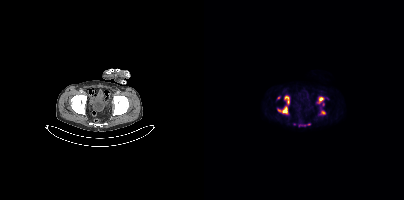
{"modality":"PSMA PET/CT","view":"axial","tracer":"[18F]PSMA-1007","image_size":[404,200],"boxes_on":"pet_panel","coord_format":"x0,y0,x1,y1","partial":true,"lesion_bboxes":[[277,95,289,114],[317,96,323,103],[320,110,325,114]],"small_foci_centers":[[278,97],[323,104]]}